Technique: Two-panel axial: CT | PSMA PET, 18F-PSMA tracer. PET matrix 200×200, 4.1 mm in-plane voxel size.
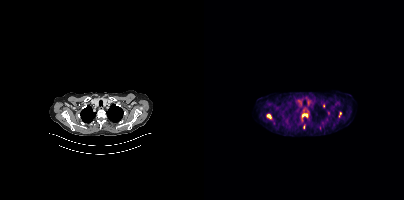
Findings: Coordinates are pixels of the whole 404×200 image, on the PET (right) panel. (showing 5 of 6 foci) PSMA-avid tumor lesion bounding boxes (x1, y1, x2, y2): x1=302 y1=113 x2=307 y2=117; x1=267 y1=114 x2=271 y2=118; x1=339 y1=112 x2=340 y2=117. Small PSMA-avid foci (2 to 4 PET voxels across) near (center x, center y): (323, 105); (303, 126).